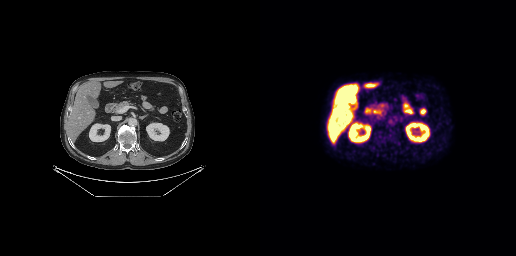
- Two-panel axial: CT | PSMA PET, [18F]PSMA-1007 tracer
- slice 148 of 263
- PET matrix 256×256, 2.7 mm in-plane voxel size
Findings: No PSMA-avid tumor lesions on this slice.